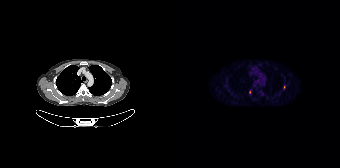
Coordinates are pixels of the whole 340×168 image, on the PET (right) panel. Small PSMA-avid foci (2 to 4 PET voxels across) near (center x, center y): (250, 91) / (284, 87).